Paired axial CT (left) and PSMA PET (right), 18F-PSMA tracer. Acquired on Siemens Biograph mCT Flow 20. Slice 265 of 963. PET matrix 200×200, 4.1 mm in-plane voxel size.
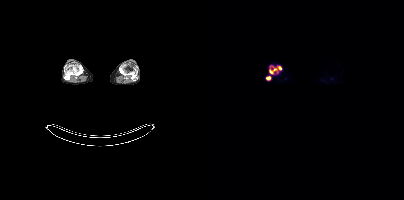
Coordinates are pixels of the whole 404×200 image, on the PET (right) panel. PSMA-avid tumor lesion bounding boxes:
| # | x0 | y0 | x1 | y1 |
|---|---|---|---|---|
| 1 | 269 | 66 | 281 | 73 |
| 2 | 266 | 76 | 270 | 80 |